Two-panel axial: CT | PSMA PET, 18F-PSMA tracer. PET matrix 256×256, 2.7 mm in-plane voxel size.
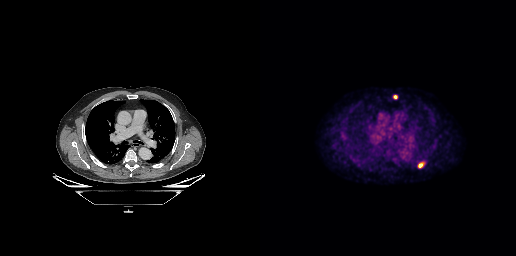
Coordinates are pixels of the whole 516×256 image, on the PET (right) panel. PSMA-avid tumor lesion bounding boxes:
| # | x0 | y0 | x1 | y1 |
|---|---|---|---|---|
| 1 | 418 | 162 | 424 | 167 |
| 2 | 393 | 95 | 397 | 98 |